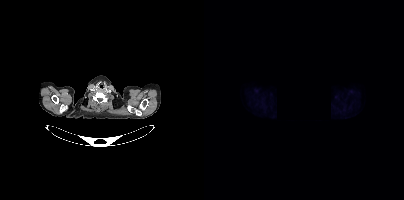
No PSMA-avid tumor lesions on this slice. An anonymization step blacked out a rectangle in this scan. Left: CT. Right: PSMA PET, same axial level, 18F-PSMA tracer. Slice 367 of 421. PET matrix 200×200, 4.1 mm in-plane voxel size.